modality: PSMA PET/CT | tracer: 18F-PSMA | view: axial | PET matrix: 200×200
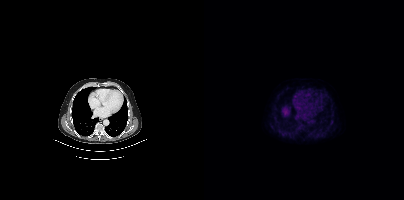
Coordinates are pixels of the whole 404×200 image, on the PET (right) panel. Small PSMA-avid focus (2 to 4 PET voxels across) near (center x, center y): (331, 122).